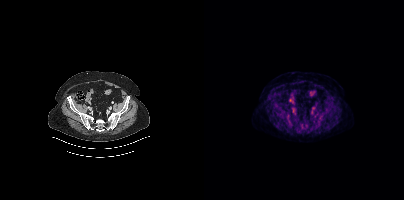
Only PSMA-avid lesion pieces thinner than 2 PET voxels on this slice (not listed).